modality: PSMA PET/CT | tracer: [18F]PSMA-1007 | view: axial
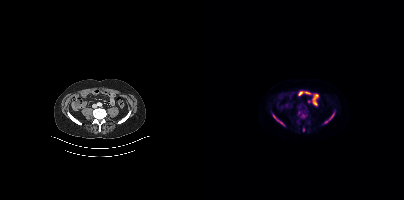
Coordinates are pixels of the whole 404×200 image, on the PET (right) panel. PSMA-avid tumor lesion bounding boxes (x1, y1, x2, y2): x1=273 y1=115 x2=284 y2=125 / x1=325 y1=113 x2=334 y2=122 / x1=302 y1=114 x2=306 y2=117. Small PSMA-avid foci (2 to 4 PET voxels across) near (center x, center y): (299, 112) / (303, 129).